Paired axial CT (left) and PSMA PET (right), [68Ga]Ga-PSMA-11 tracer. Acquired on Siemens Biograph mCT Flow 20. Slice 98 of 419.
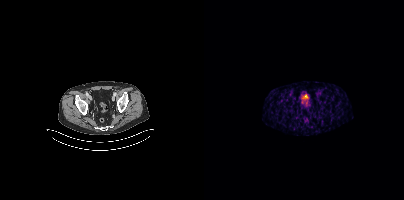
No tumor lesions annotated on this slice.